Technique: Left: CT. Right: PSMA PET, same axial level, [18F]PSMA-1007 tracer. acquired on Siemens Biograph mCT Flow 20.
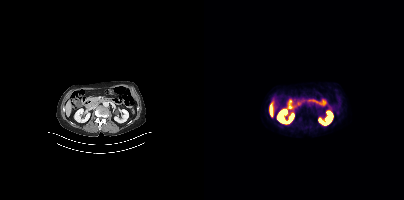
Findings: Negative for PSMA-avid disease on this slice.